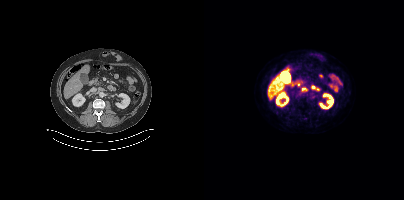
Paired axial CT (left) and PSMA PET (right), [18F]PSMA-1007 tracer. Slice position z = -469 mm. This slice has no annotated PSMA-avid lesion.